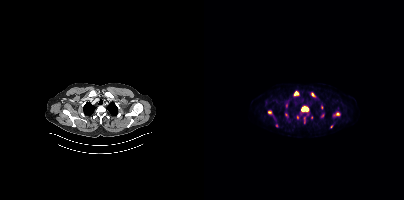
Left: CT. Right: PSMA PET, same axial level, 18F-PSMA tracer. Acquired on Siemens Biograph mCT Flow 20. Slice 339 of 429. PET matrix 200×200, 4.1 mm in-plane voxel size.
Coordinates are pixels of the whole 404×200 image, on the PET (right) panel. PSMA-avid tumor lesion bounding boxes (partial; 2 more foci not listed):
| # | x0 | y0 | x1 | y1 |
|---|---|---|---|---|
| 1 | 301 | 107 | 308 | 110 |
| 2 | 294 | 91 | 298 | 95 |
| 3 | 304 | 117 | 305 | 123 |
Small PSMA-avid foci (2 to 4 PET voxels across) near (center x, center y): (269, 112); (337, 114); (286, 104); (321, 107); (312, 94); (297, 117); (276, 125); (331, 126).